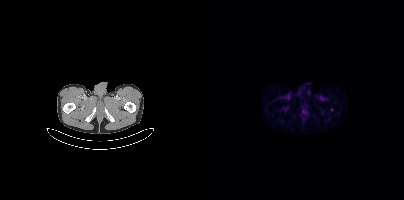
Findings: Coordinates are pixels of the whole 404×200 image, on the PET (right) panel. Small PSMA-avid focus (2 to 4 PET voxels across) near (center x, center y): (331, 109).
Technique: Left: CT. Right: PSMA PET, same axial level, 18F tracer. acquired on Siemens Biograph mCT Flow 20.